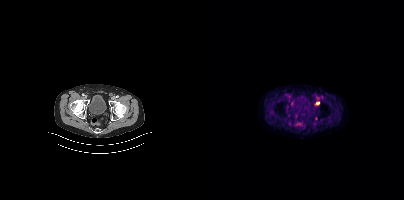
{"image_size":[404,200],"boxes_on":"pet_panel","coord_format":"x0,y0,x1,y1","partial":true,"lesion_bboxes":[],"small_foci_centers":[[317,103]],"modality":"PSMA PET/CT","view":"axial","tracer":"[18F]PSMA-1007"}